Left: CT. Right: PSMA PET, same axial level, [18F]PSMA-1007 tracer. Acquired on Siemens Biograph mCT Flow 20. Slice 347 of 413. PET matrix 200×200, 4.1 mm in-plane voxel size.
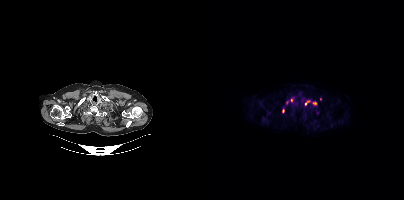
Coordinates are pixels of the whole 404×200 image, on the PET (right) panel. PSMA-avid tumor lesion bounding boxes (partial; 2 more foci not listed):
| # | x0 | y0 | x1 | y1 |
|---|---|---|---|---|
| 1 | 305 | 100 | 310 | 105 |
Small PSMA-avid foci (2 to 4 PET voxels across) near (center x, center y): (314, 103); (283, 110); (291, 100).